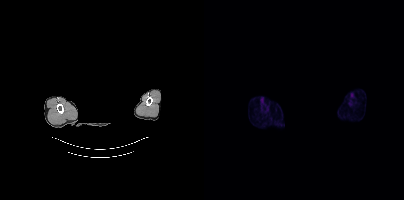
Technique: Two-panel axial: CT | PSMA PET, 18F-PSMA tracer. slice position z = 120 mm.
Note: A rectangular block over the head has been blanked out for de-identification.
Findings: Negative for PSMA-avid disease on this slice.